Technique: Paired axial CT (left) and PSMA PET (right), 68Ga tracer. slice position z = -586 mm.
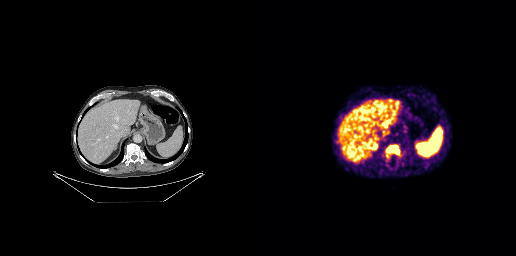
Findings: Coordinates are pixels of the whole 516×256 image, on the PET (right) panel. PSMA-avid tumor lesion bounding boxes (x1, y1, x2, y2): x1=387 y1=145 x2=399 y2=153 | x1=386 y1=153 x2=390 y2=158.